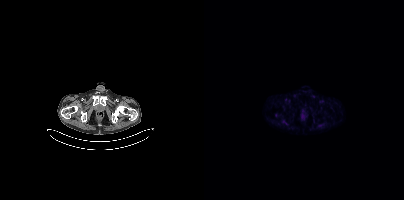
modality: PSMA PET/CT | tracer: [18F]PSMA-1007 | view: axial | PET matrix: 200×200
Negative for PSMA-avid disease on this slice.